Technique: Paired axial CT (left) and PSMA PET (right), 18F-PSMA tracer. acquired on Siemens Biograph mCT Flow 20. slice position z = -356 mm. PET matrix 200×200, 4.1 mm in-plane voxel size.
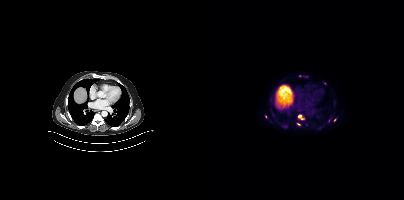
Findings: Coordinates are pixels of the whole 404×200 image, on the PET (right) panel. (showing 4 of 7 foci) PSMA-avid tumor lesion bounding box (x0, y0)-(x1, y1): (298, 114)-(304, 119). Small PSMA-avid foci (2 to 4 PET voxels across) near (center x, center y): (298, 124); (335, 120); (299, 75).